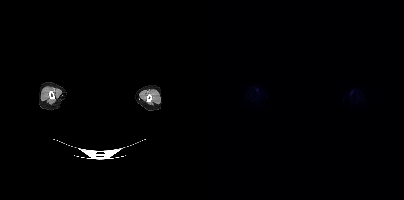
Findings: No PSMA-avid tumor lesions on this slice.
- the head region is masked for de-identification
- Two-panel axial: CT | PSMA PET, 18F-PSMA tracer
- slice 433 of 458